Technique: Paired axial CT (left) and PSMA PET (right), 18F tracer. slice 160 of 387.
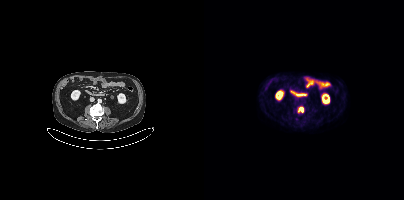
Findings: Coordinates are pixels of the whole 404×200 image, on the PET (right) panel. PSMA-avid tumor lesion bounding box (x1, y1, x2, y2): x1=298 y1=107 x2=303 y2=112.